Left: CT. Right: PSMA PET, same axial level, [18F]PSMA-1007 tracer. PET matrix 200×200, 4.1 mm in-plane voxel size.
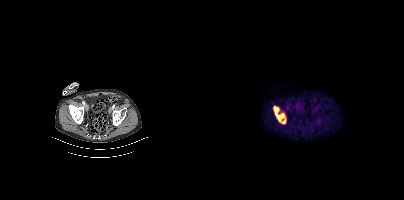
Coordinates are pixels of the whole 404×200 image, on the PET (right) panel. PSMA-avid tumor lesion bounding box (x0, y0)-(x1, y1): (273, 106)-(286, 124).